- Two-panel axial: CT | PSMA PET, [18F]PSMA-1007 tracer
- PET matrix 200×200, 4.1 mm in-plane voxel size
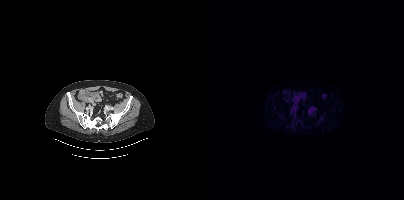
Findings: Negative for PSMA-avid disease on this slice.